Left: CT. Right: PSMA PET, same axial level, 18F tracer. Acquired on GE Discovery 690. PET matrix 256×256, 2.7 mm in-plane voxel size.
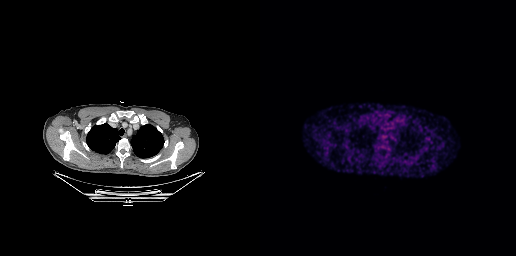
This slice has no annotated PSMA-avid lesion.